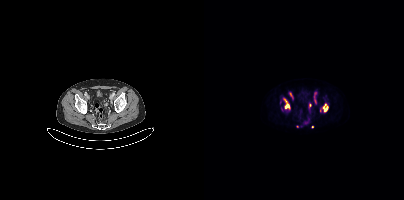
Technique: Two-panel axial: CT | PSMA PET, 18F tracer. slice 81 of 407.
Findings: Coordinates are pixels of the whole 404×200 image, on the PET (right) panel. (showing 5 of 8 foci) PSMA-avid tumor lesion bounding boxes (x0, y0)-(x1, y1): (284, 99)-(289, 108); (323, 104)-(327, 111); (314, 93)-(316, 103); (290, 93)-(292, 97). Small PSMA-avid focus (2 to 4 PET voxels across) near (center x, center y): (297, 126).